Technique: Left: CT. Right: PSMA PET, same axial level, 68Ga-PSMA tracer.
Note: Face de-identified by blanking a block of the head.
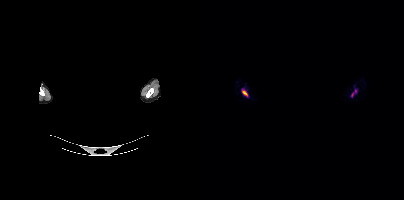
Findings: Coordinates are pixels of the whole 404×200 image, on the PET (right) panel. PSMA-avid tumor lesion bounding boxes (x1, y1, x2, y2): x1=351 y1=89 x2=357 y2=97 | x1=242 y1=90 x2=247 y2=96.